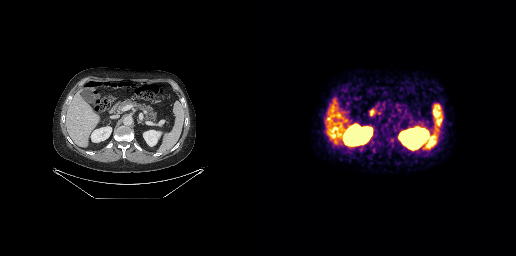
modality: PSMA PET/CT | tracer: 68Ga-PSMA | view: axial | PET matrix: 256×256
Negative for PSMA-avid disease on this slice.